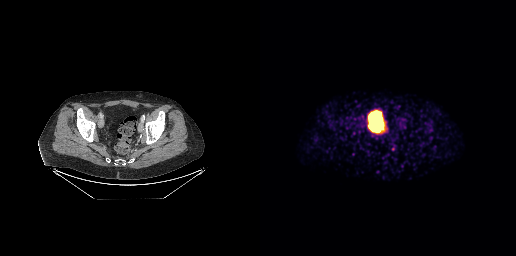
{"modality":"PSMA PET/CT","view":"axial","tracer":"[68Ga]Ga-PSMA-11","image_size":[516,256],"boxes_on":"pet_panel","coord_format":"x0,y0,x1,y1","psma_avid_lesions":false}